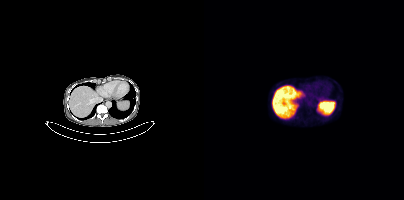
modality: PSMA PET/CT | tracer: 18F | view: axial
Negative for PSMA-avid disease on this slice.